Two-panel axial: CT | PSMA PET, [18F]PSMA-1007 tracer. PET matrix 256×256, 2.7 mm in-plane voxel size.
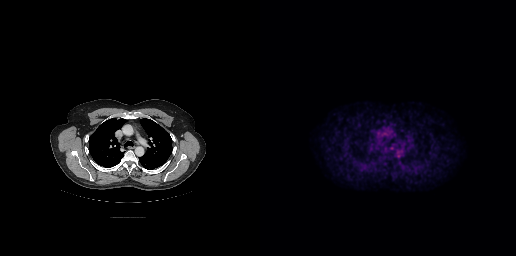
This slice has no annotated PSMA-avid lesion.